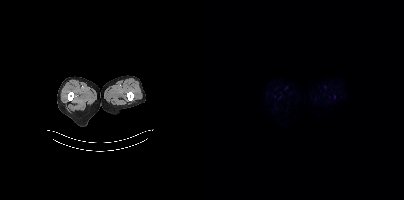
Paired axial CT (left) and PSMA PET (right), 18F-PSMA tracer. Acquired on Siemens Biograph mCT Flow 20. PET matrix 200×200, 4.1 mm in-plane voxel size. No tumor lesions annotated on this slice.